Technique: Paired axial CT (left) and PSMA PET (right), [18F]PSMA-1007 tracer. slice 75 of 299. PET matrix 256×256, 2.7 mm in-plane voxel size.
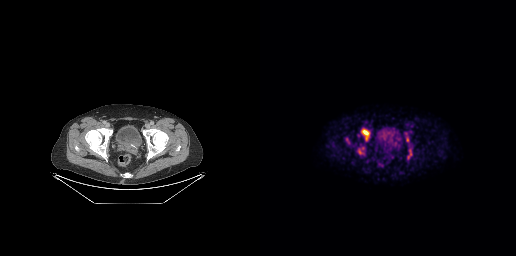
Findings: Coordinates are pixels of the whole 516×256 image, on the PET (right) panel. (showing 4 of 5 foci) PSMA-avid tumor lesion bounding boxes (x1, y1, x2, y2): x1=361 y1=129 x2=369 y2=140 | x1=408 y1=149 x2=411 y2=156 | x1=406 y1=137 x2=408 y2=141. Small PSMA-avid focus (2 to 4 PET voxels across) near (center x, center y): (359, 152).